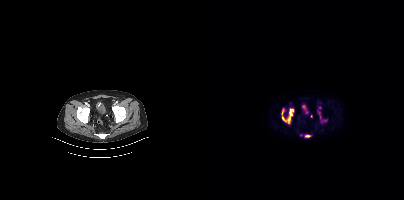
modality: PSMA PET/CT | tracer: 18F-PSMA | view: axial | PET matrix: 200×200
Coordinates are pixels of the whole 404×200 image, on the PET (right) panel. (showing 3 of 4 foci) PSMA-avid tumor lesion bounding boxes (x1, y1, x2, y2): x1=282 y1=109 x2=293 y2=123 / x1=305 y1=135 x2=310 y2=137. Small PSMA-avid focus (2 to 4 PET voxels across) near (center x, center y): (319, 107).